Paired axial CT (left) and PSMA PET (right), [18F]PSMA-1007 tracer.
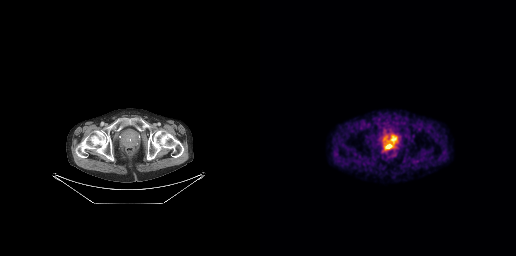
Coordinates are pixels of the whole 516×256 image, on the PET (right) panel. PSMA-avid tumor lesion bounding boxes:
| # | x0 | y0 | x1 | y1 |
|---|---|---|---|---|
| 1 | 389 | 135 | 396 | 142 |
| 2 | 386 | 140 | 388 | 144 |
Small PSMA-avid foci (2 to 4 PET voxels across) near (center x, center y): (388, 146); (384, 138).